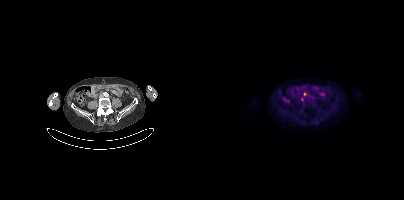
Coordinates are pixels of the whole 404×200 image, on the PET (right) panel. PSMA-avid tumor lesion bounding box (x0,y0,x1,y1): [303,92,308,96]. Small PSMA-avid focus (2 to 4 PET voxels across) near (center x, center y): (301, 99).